Left: CT. Right: PSMA PET, same axial level, 18F tracer. Acquired on Siemens Biograph mCT Flow 20. Slice 24 of 427. PET matrix 200×200, 4.1 mm in-plane voxel size.
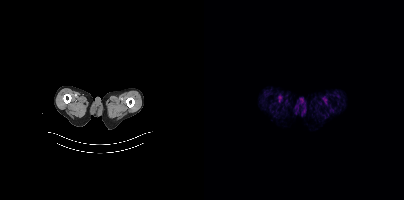
No tumor lesions annotated on this slice.